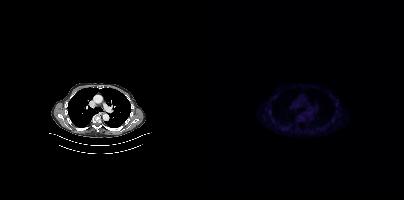
Findings: Negative for PSMA-avid disease on this slice.
- Left: CT. Right: PSMA PET, same axial level, [18F]PSMA-1007 tracer
- acquired on Siemens Biograph mCT Flow 20
- slice position z = -486 mm
- PET matrix 200×200, 4.1 mm in-plane voxel size